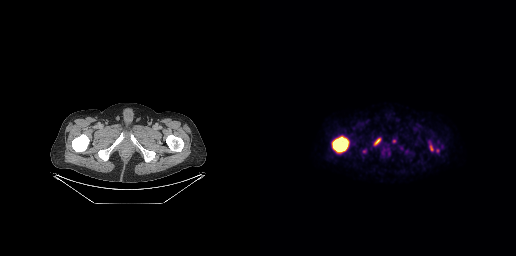
Coordinates are pixels of the whole 516×256 image, on the PET (right) panel. PSMA-avid tumor lesion bounding boxes:
| # | x0 | y0 | x1 | y1 |
|---|---|---|---|---|
| 1 | 332 | 136 | 348 | 152 |
| 2 | 374 | 138 | 380 | 145 |
| 3 | 430 | 145 | 433 | 150 |
Small PSMA-avid focus (2 to 4 PET voxels across) near (center x, center y): (437, 150).
Paired axial CT (left) and PSMA PET (right), 18F-PSMA tracer. PET matrix 256×256, 2.7 mm in-plane voxel size.